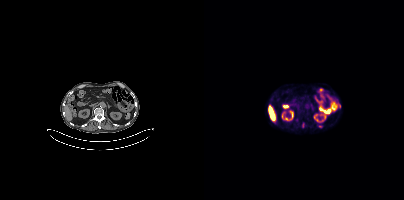
modality: PSMA PET/CT | tracer: 18F | view: axial
Coordinates are pixels of the whole 404×200 image, on the PET (right) panel. (showing 1 of 3 foci) PSMA-avid tumor lesion bounding box (x0,y0,x1,y1): [318,125,322,127].